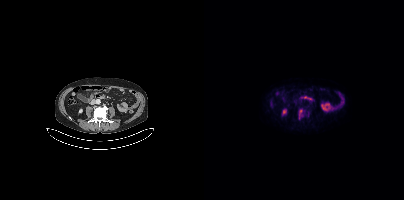
Coordinates are pixels of the whole 404×200 image, on the PET (right) panel. PSMA-avid tumor lesion bounding box (x0, y0)-(x1, y1): (299, 109)-(303, 119).
modality: PSMA PET/CT | tracer: 18F | view: axial